Two-panel axial: CT | PSMA PET, 18F-PSMA tracer. Slice position z = 52 mm. PET matrix 200×200, 4.1 mm in-plane voxel size.
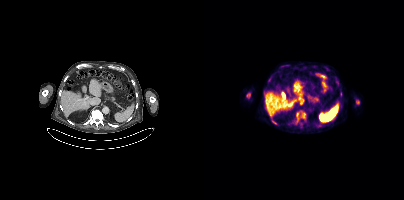
Coordinates are pixels of the whole 404×200 image, on the PET (right) panel. PSMA-avid tumor lesion bounding boxes (x0, y0)-(x1, y1): (297, 112)-(305, 117); (246, 93)-(250, 98); (356, 100)-(359, 104). Small PSMA-avid foci (2 to 4 PET voxels across) near (center x, center y): (274, 122); (340, 93).